Two-panel axial: CT | PSMA PET, [68Ga]Ga-PSMA-11 tracer. PET matrix 200×200, 4.1 mm in-plane voxel size.
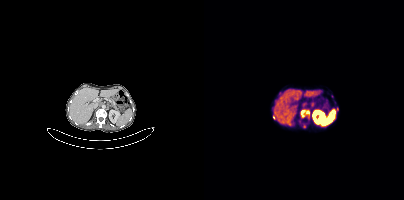
Coordinates are pixels of the whole 404×200 image, on the PET (right) panel. (showing 4 of 5 foci) PSMA-avid tumor lesion bounding box (x1, y1, x2, y2): x1=301 y1=110 x2=309 y2=117. Small PSMA-avid foci (2 to 4 PET voxels across) near (center x, center y): (337, 109) / (273, 117) / (304, 126).